- Left: CT. Right: PSMA PET, same axial level, 18F-PSMA tracer
- slice 66 of 401
- PET matrix 200×200, 4.1 mm in-plane voxel size
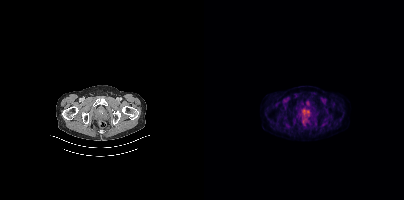
Findings: Coordinates are pixels of the whole 404×200 image, on the PET (right) panel. PSMA-avid tumor lesion bounding box (x0,y0,x1,y1): [303,110,309,114].